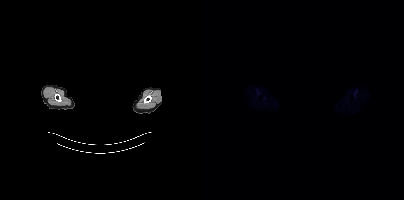
Findings: No PSMA-avid tumor lesions on this slice.
Technique: Two-panel axial: CT | PSMA PET, [18F]PSMA-1007 tracer.
Note: Facial anatomy redacted by setting a rectangular region of the head to black.